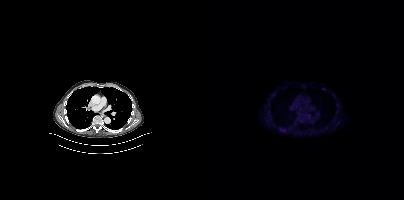
modality: PSMA PET/CT | tracer: 18F | view: axial
This slice has no annotated PSMA-avid lesion.